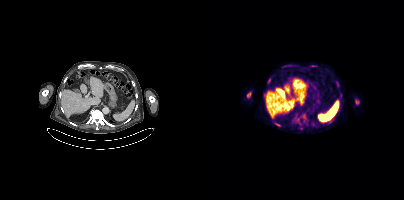
Coordinates are pixels of the whole 404×200 image, on the PET (right) panel. PSMA-avid tumor lesion bounding boxes (x1, y1, x2, y2): x1=247 y1=92 x2=251 y2=97 / x1=355 y1=99 x2=359 y2=104 / x1=275 y1=123 x2=279 y2=125. Small PSMA-avid focus (2 to 4 PET voxels across) near (center x, center y): (299, 123).